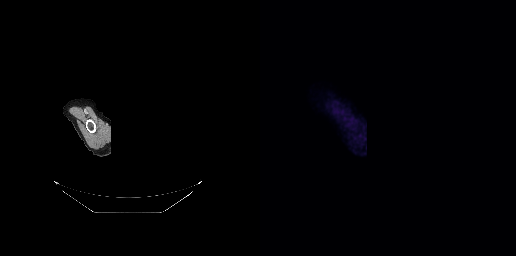
Negative for PSMA-avid disease on this slice.
A rectangular block over the head has been blanked out for de-identification.